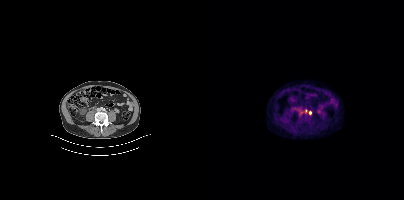
- Paired axial CT (left) and PSMA PET (right), [18F]PSMA-1007 tracer
- slice 136 of 387
Findings: Coordinates are pixels of the whole 404×200 image, on the PET (right) panel. (showing 2 of 3 foci) PSMA-avid tumor lesion bounding box (x0, y0)-(x1, y1): (296, 108)-(301, 113). Small PSMA-avid focus (2 to 4 PET voxels across) near (center x, center y): (310, 112).